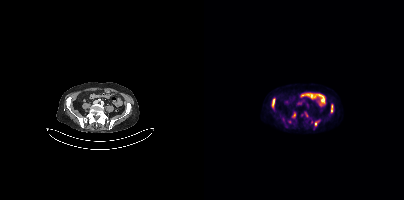
Findings: Coordinates are pixels of the whole 404×200 image, on the PET (right) panel. PSMA-avid tumor lesion bounding boxes (x1, y1, x2, y2): x1=272 y1=99 x2=274 y2=106 | x1=331 y1=104 x2=332 y2=112 | x1=292 y1=113 x2=295 y2=117 | x1=315 y1=121 x2=318 y2=125.
Technique: Left: CT. Right: PSMA PET, same axial level, 18F-PSMA tracer. acquired on Siemens Biograph mCT Flow 20. slice 113 of 373.